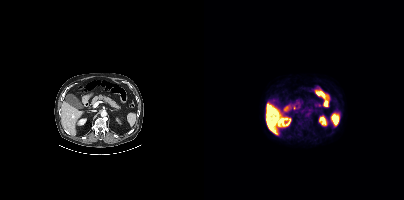
This slice has no annotated PSMA-avid lesion. Paired axial CT (left) and PSMA PET (right), [18F]PSMA-1007 tracer.